Two-panel axial: CT | PSMA PET, [18F]PSMA-1007 tracer. Acquired on Siemens Biograph mCT Flow 20. Slice 369 of 454. PET matrix 200×200, 4.1 mm in-plane voxel size.
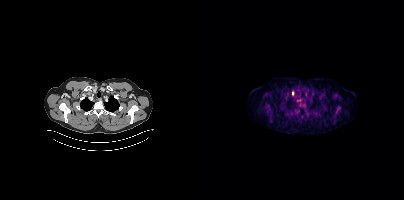
Coordinates are pixels of the whole 404×200 image, on the PET (right) panel. (showing 1 of 2 foci) Small PSMA-avid focus (2 to 4 PET voxels across) near (center x, center y): (292, 93).